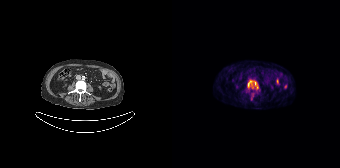
Left: CT. Right: PSMA PET, same axial level, 68Ga tracer. PET matrix 168×168, 4.1 mm in-plane voxel size.
Coordinates are pixels of the whole 340×168 image, on the PET (right) panel. PSMA-avid tumor lesion bounding boxes:
| # | x0 | y0 | x1 | y1 |
|---|---|---|---|---|
| 1 | 247 | 80 | 258 | 88 |